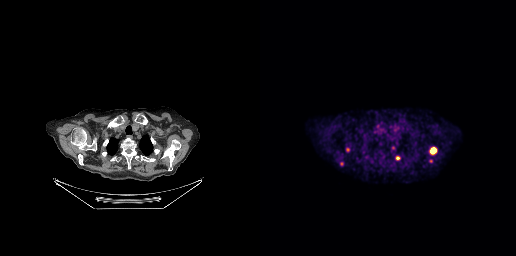
Coordinates are pixels of the whole 516×256 image, on the PET (right) panel. (showing 2 of 3 foci) PSMA-avid tumor lesion bounding box (x0,y0,x1,y1): [430,147,436,154]. Small PSMA-avid focus (2 to 4 PET voxels across) near (center x, center y): (397, 157).
modality: PSMA PET/CT | tracer: 18F | view: axial | PET matrix: 256×256